Technique: Paired axial CT (left) and PSMA PET (right), [68Ga]Ga-PSMA-11 tracer. slice position z = 912 mm. PET matrix 200×200, 4.1 mm in-plane voxel size.
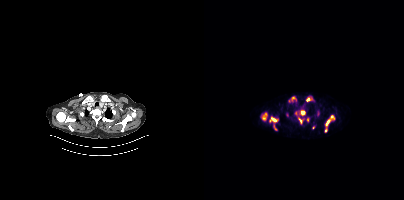
Findings: Coordinates are pixels of the whole 404×200 image, on the PET (right) panel. PSMA-avid tumor lesion bounding boxes (x0, y0)-(x1, y1): (325, 115)-(334, 131) | (270, 117)-(277, 122) | (301, 110)-(305, 115) | (262, 113)-(266, 119) | (290, 97)-(296, 101) | (295, 111)-(299, 115) | (307, 97)-(313, 101) | (298, 118)-(302, 122) | (274, 125)-(277, 130) | (317, 112)-(318, 116). Small PSMA-avid foci (2 to 4 PET voxels across) near (center x, center y): (293, 119) | (307, 119) | (313, 126).